modality: PSMA PET/CT | tracer: 18F | view: axial
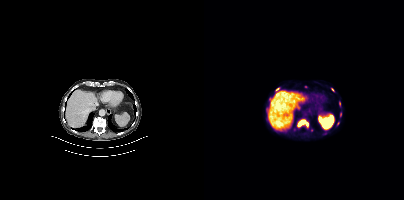
Coordinates are pixels of the whole 404×200 image, on the PET (right) panel. (showing 5 of 8 foci) PSMA-avid tumor lesion bounding boxes (x0,y0,x1,y1): [298,120,308,127] [266,108,268,113]. Small PSMA-avid foci (2 to 4 PET voxels across) near (center x, center y): (277, 89) (340, 114) (332, 89).